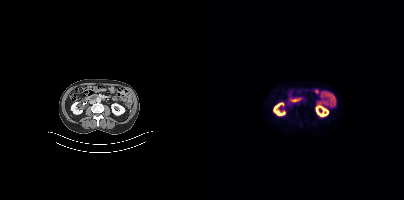
- Two-panel axial: CT | PSMA PET, [18F]PSMA-1007 tracer
- acquired on Siemens Biograph mCT Flow 20
- slice 168 of 411
- PET matrix 200×200, 4.1 mm in-plane voxel size
Findings: No tumor lesions annotated on this slice.